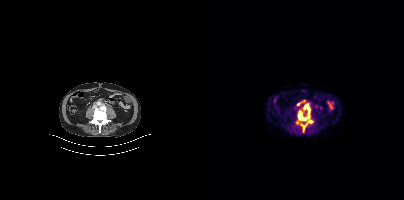
Left: CT. Right: PSMA PET, same axial level, 18F tracer. Acquired on Siemens Biograph mCT Flow 20. PET matrix 200×200, 4.1 mm in-plane voxel size. Coordinates are pixels of the whole 404×200 image, on the PET (right) panel. (showing 2 of 3 foci) PSMA-avid tumor lesion bounding box (x1, y1, x2, y2): x1=298 y1=104 x2=312 y2=131. Small PSMA-avid focus (2 to 4 PET voxels across) near (center x, center y): (298, 103).